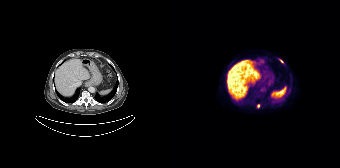
Coordinates are pixels of the whole 340×168 image, on the PET (right) panel. PSMA-avid tumor lesion bounding box (x0,y0,x1,y1): [279,59,283,62]. Small PSMA-avid focus (2 to 4 PET voxels across) near (center x, center y): (258, 105).
modality: PSMA PET/CT | tracer: 18F | view: axial | PET matrix: 168×168